Left: CT. Right: PSMA PET, same axial level, [18F]PSMA-1007 tracer. Slice 55 of 413.
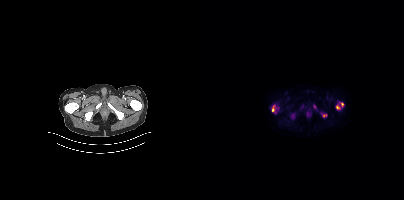
Coordinates are pixels of the whole 404×200 image, on the PET (right) panel. PSMA-avid tumor lesion bounding boxes:
| # | x0 | y0 | x1 | y1 |
|---|---|---|---|---|
| 1 | 272 | 104 | 276 | 113 |
| 2 | 336 | 105 | 340 | 109 |
| 3 | 291 | 114 | 294 | 118 |
Small PSMA-avid foci (2 to 4 PET voxels across) near (center x, center y): (342, 104); (324, 115); (314, 106).